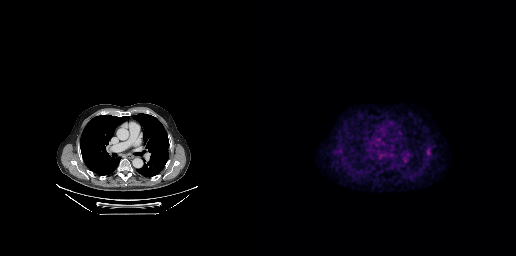
modality: PSMA PET/CT | tracer: 18F-PSMA | view: axial | PET matrix: 256×256
Negative for PSMA-avid disease on this slice.